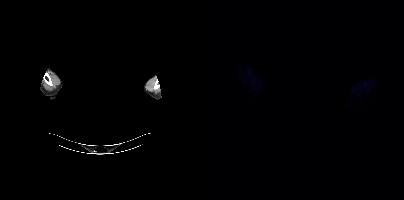
Findings: No PSMA-avid tumor lesions on this slice.
- Paired axial CT (left) and PSMA PET (right), 18F-PSMA tracer
- slice 396 of 421
- PET matrix 200×200, 4.1 mm in-plane voxel size
- head region blanked for anonymization (face removed)